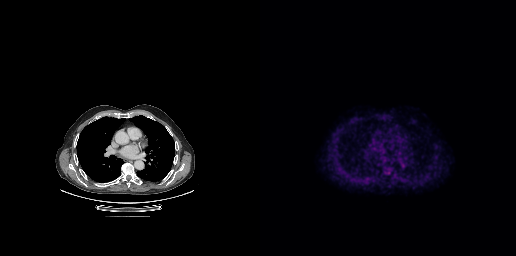
Coordinates are pixels of the whole 516×256 image, on the PET (right) panel. PSMA-avid tumor lesion bounding box (x0,y0,x1,y1): [386,170,391,174]. Left: CT. Right: PSMA PET, same axial level, 18F tracer.